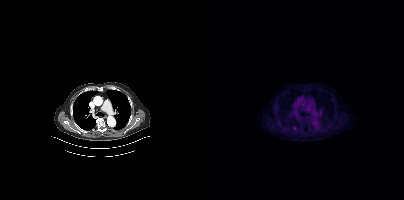
Findings: Coordinates are pixels of the whole 404×200 image, on the PET (right) panel. Small PSMA-avid focus (2 to 4 PET voxels across) near (center x, center y): (294, 128).
- Left: CT. Right: PSMA PET, same axial level, [18F]PSMA-1007 tracer
- slice position z = -988 mm